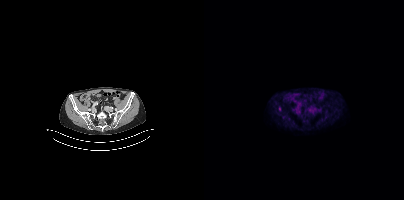
modality: PSMA PET/CT | tracer: [18F]PSMA-1007 | view: axial
Coordinates are pixels of the whole 404×200 image, on the PET (right) panel. Small PSMA-avid focus (2 to 4 PET voxels across) near (center x, center y): (279, 108).